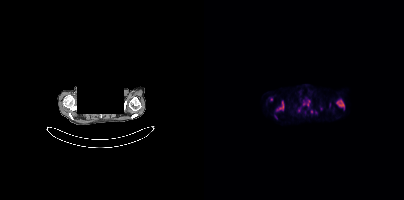
{"modality":"PSMA PET/CT","view":"axial","tracer":"18F","image_size":[404,200],"boxes_on":"pet_panel","coord_format":"x0,y0,x1,y1","partial":true,"lesion_bboxes":[[336,100,344,108],[276,101,284,111],[307,100,309,105]],"small_foci_centers":[[311,111],[298,110],[315,112]],"deidentification":"privacy mask over head"}